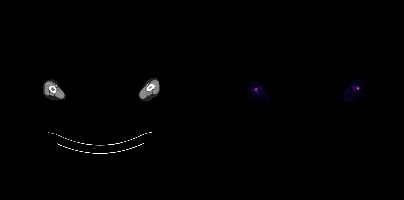
de-identification: face masked with black rectangle | modality: PSMA PET/CT | tracer: 18F-PSMA | view: axial
Coordinates are pixels of the whole 404×200 image, on the PET (right) panel. PSMA-avid tumor lesion bounding box (x0, y0)-(x1, y1): (354, 86)-(358, 89). Small PSMA-avid focus (2 to 4 PET voxels across) near (center x, center y): (255, 89).